- Two-panel axial: CT | PSMA PET, 18F tracer
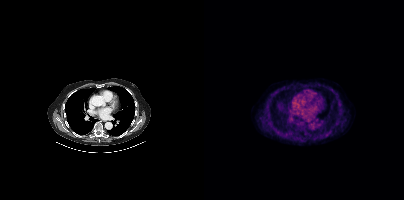
Findings: No PSMA-avid tumor lesions on this slice.